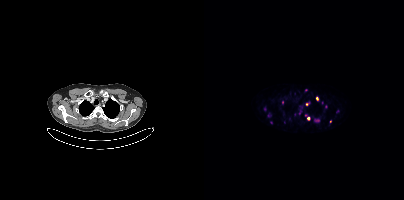
- Paired axial CT (left) and PSMA PET (right), 68Ga-PSMA tracer
- PET matrix 200×200, 4.1 mm in-plane voxel size
Findings: Coordinates are pixels of the whole 404×200 image, on the PET (right) panel. (showing 6 of 9 foci) PSMA-avid tumor lesion bounding box (x1, y1, x2, y2): x1=315 y1=119 x2=319 y2=121. Small PSMA-avid foci (2 to 4 PET voxels across) near (center x, center y): (317, 98) / (308, 118) / (330, 121) / (264, 108) / (282, 101).